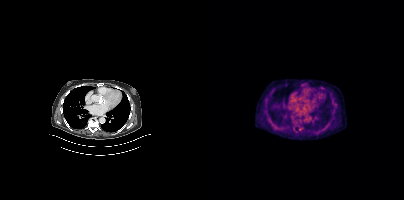
Only PSMA-avid lesion pieces thinner than 2 PET voxels on this slice (not listed).